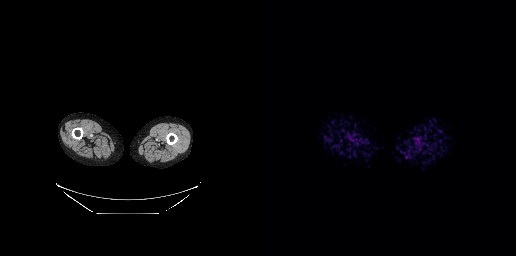
- Two-panel axial: CT | PSMA PET, 18F tracer
- acquired on GE Discovery 690
- slice position z = -984 mm
Findings: Negative for PSMA-avid disease on this slice.